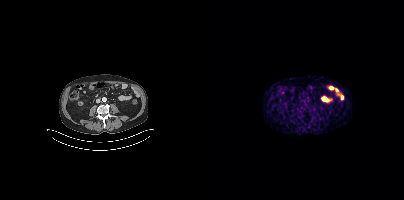
modality: PSMA PET/CT | tracer: [68Ga]Ga-PSMA-11 | view: axial | PET matrix: 200×200
No tumor lesions annotated on this slice.